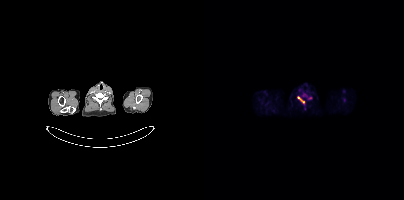
- Two-panel axial: CT | PSMA PET, 18F-PSMA tracer
- PET matrix 200×200, 4.1 mm in-plane voxel size
Findings: Coordinates are pixels of the whole 404×200 image, on the PET (right) panel. PSMA-avid tumor lesion bounding box (x1, y1, x2, y2): x1=297 y1=96 x2=305 y2=104. Small PSMA-avid foci (2 to 4 PET voxels across) near (center x, center y): (309, 98); (304, 95).